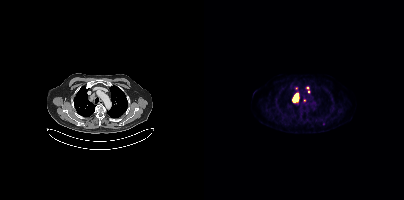
Coordinates are pixels of the whole 404×200 image, on the PET (right) panel. (showing 1 of 2 foci) PSMA-avid tumor lesion bounding box (x0, y0)-(x1, y1): (293, 95)-(298, 102).